Paired axial CT (left) and PSMA PET (right), [18F]PSMA-1007 tracer. Acquired on Siemens Biograph mCT Flow 20.
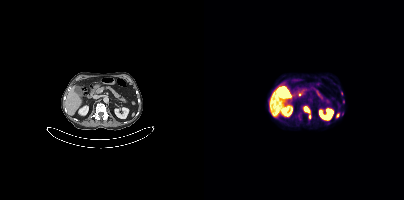
Coordinates are pixels of the whole 404×200 image, on the PET (right) panel. PSMA-avid tumor lesion bounding box (x0,y0,x1,y1): [303,106,310,113]. Small PSMA-avid foci (2 to 4 PET voxels across) near (center x, center y): (309, 116), (341, 93), (343, 101).